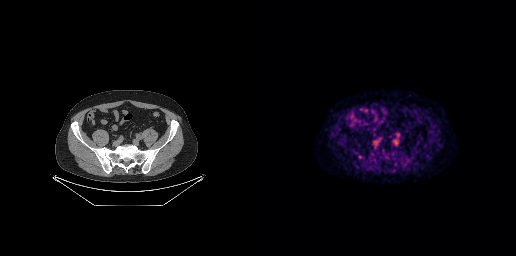
Two-panel axial: CT | PSMA PET, 18F-PSMA tracer. PET matrix 256×256, 2.7 mm in-plane voxel size. Coordinates are pixels of the whole 516×256 image, on the PET (right) panel. PSMA-avid tumor lesion bounding box (x0,y0,x1,y1): [358,155,363,158].